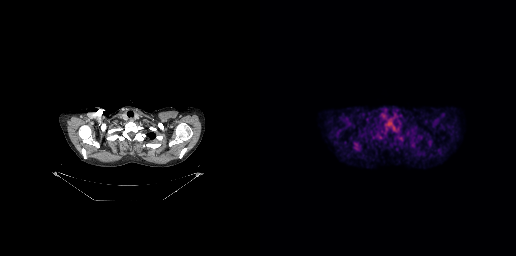
{"image_size":[516,256],"boxes_on":"pet_panel","coord_format":"x0,y0,x1,y1","lesion_bboxes":[[385,119,395,130]],"modality":"PSMA PET/CT","view":"axial","tracer":"[18F]PSMA-1007"}